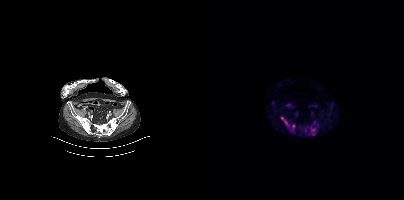
{"modality":"PSMA PET/CT","view":"axial","tracer":"[18F]PSMA-1007","image_size":[404,200],"boxes_on":"pet_panel","coord_format":"x0,y0,x1,y1","partial":true,"lesion_bboxes":[[280,116,288,126],[311,129,315,135],[312,120,317,124],[291,124,294,129]],"small_foci_centers":[[301,129]]}